- Paired axial CT (left) and PSMA PET (right), 18F tracer
- slice position z = -1104 mm
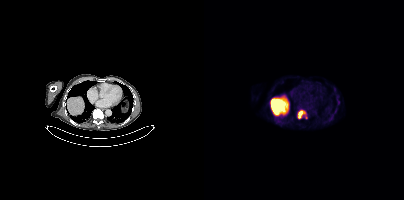
Findings: Coordinates are pixels of the whole 404×200 image, on the PET (right) panel. (showing 1 of 2 foci) PSMA-avid tumor lesion bounding box (x1, y1, x2, y2): x1=297 y1=110 x2=307 y2=118.